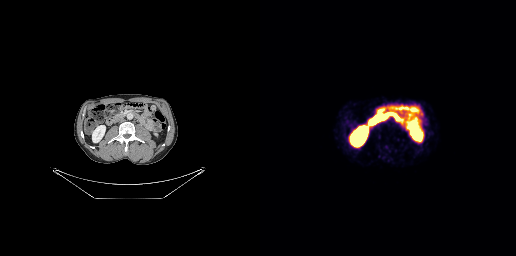
- Left: CT. Right: PSMA PET, same axial level, 68Ga-PSMA tracer
- acquired on GE Discovery 690
- slice 128 of 263
Findings: This slice has no annotated PSMA-avid lesion.